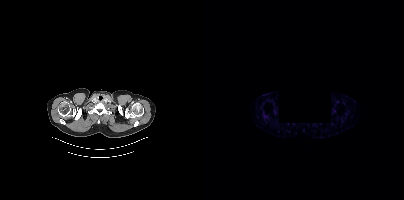
Findings: No tumor lesions annotated on this slice.
- any black rectangle here is a de-identification mask
- Paired axial CT (left) and PSMA PET (right), 68Ga-PSMA tracer
- acquired on Siemens Biograph mCT Flow 20
- slice position z = -928 mm
- PET matrix 200×200, 4.1 mm in-plane voxel size